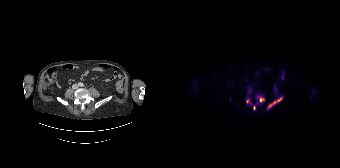
{"modality":"PSMA PET/CT","view":"axial","tracer":"[18F]PSMA-1007","image_size":[340,168],"boxes_on":"pet_panel","coord_format":"x0,y0,x1,y1","lesion_bboxes":[[258,96,264,102],[268,101,274,108],[276,97,282,102],[246,99,249,103],[253,105,255,109]]}